Technique: Two-panel axial: CT | PSMA PET, 68Ga tracer. PET matrix 256×256, 2.7 mm in-plane voxel size.
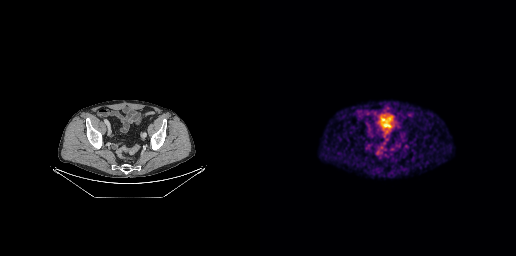
Findings: No tumor lesions annotated on this slice.